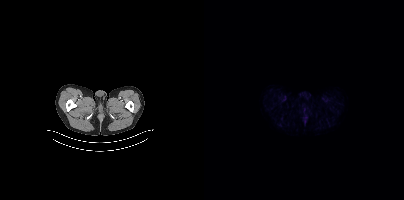
Findings: No PSMA-avid tumor lesions on this slice.
- Two-panel axial: CT | PSMA PET, 18F-PSMA tracer